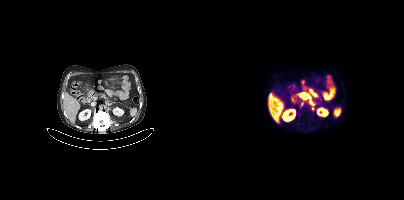
{"modality":"PSMA PET/CT","view":"axial","tracer":"18F","image_size":[404,200],"boxes_on":"pet_panel","coord_format":"x0,y0,x1,y1","lesion_bboxes":[[300,93,305,96],[300,101,303,106]],"small_foci_centers":[[311,102]]}